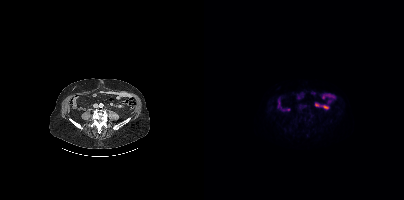
{"modality":"PSMA PET/CT","view":"axial","tracer":"[18F]PSMA-1007","image_size":[404,200],"boxes_on":"pet_panel","coord_format":"x0,y0,x1,y1","psma_avid_lesions":false}